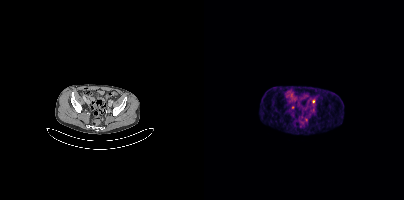
modality: PSMA PET/CT | tracer: [68Ga]Ga-PSMA-11 | view: axial
Coordinates are pixels of the whole 404×200 image, on the PET (right) panel. (showing 1 of 2 foci) Small PSMA-avid focus (2 to 4 PET voxels across) near (center x, center y): (313, 101).